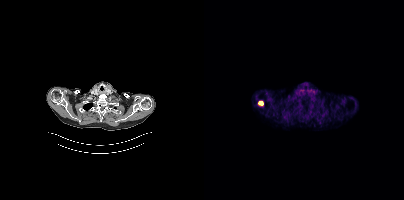
Coordinates are pixels of the whole 404×200 image, on the PET (right) panel. PSMA-avid tumor lesion bounding box (x1, y1, x2, y2): x1=258 y1=101 x2=263 y2=105. Paired axial CT (left) and PSMA PET (right), 18F tracer. Slice position z = -418 mm. PET matrix 200×200, 4.1 mm in-plane voxel size.